Two-panel axial: CT | PSMA PET, [18F]PSMA-1007 tracer.
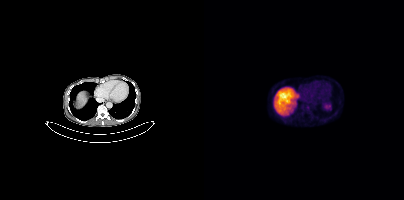
Coordinates are pixels of the whole 404×200 image, on the PET (right) panel. Small PSMA-avid foci (2 to 4 PET voxels across) near (center x, center y): (307, 106); (302, 114).